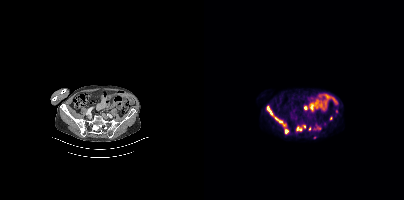
Two-panel axial: CT | PSMA PET, [18F]PSMA-1007 tracer.
Coordinates are pixels of the whole 404×200 image, on the PET (right) panel. PSMA-avid tumor lesion bounding boxes (partial; 1 more focus not listed):
| # | x0 | y0 | x1 | y1 |
|---|---|---|---|---|
| 1 | 266 | 106 | 286 | 126 |
| 2 | 296 | 125 | 305 | 131 |
| 3 | 285 | 128 | 288 | 133 |
| 4 | 335 | 110 | 337 | 115 |
| 5 | 330 | 116 | 332 | 120 |
Small PSMA-avid foci (2 to 4 PET voxels across) near (center x, center y): (309, 128); (318, 128); (325, 124); (314, 137).